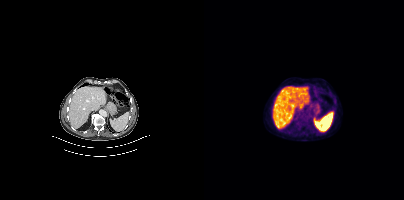
modality: PSMA PET/CT | tracer: 18F | view: axial
No PSMA-avid tumor lesions on this slice.